Technique: Left: CT. Right: PSMA PET, same axial level, 18F-PSMA tracer.
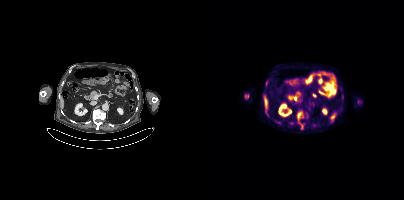
Findings: Coordinates are pixels of the whole 404×200 image, on the PET (right) panel. (showing 2 of 3 foci) PSMA-avid tumor lesion bounding box (x0,y0,x1,y1): [297,112,301,119]. Small PSMA-avid focus (2 to 4 PET voxels across) near (center x, center y): (266, 83).